Technique: Two-panel axial: CT | PSMA PET, [18F]PSMA-1007 tracer. acquired on Siemens Biograph mCT Flow 20. PET matrix 200×200, 4.1 mm in-plane voxel size.
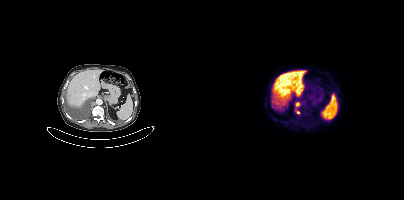
Findings: Coordinates are pixels of the whole 404×200 image, on the PET (right) panel. PSMA-avid tumor lesion bounding boxes (x0, y0)-(x1, y1): (295, 102)-(299, 106) | (295, 110)-(299, 113).